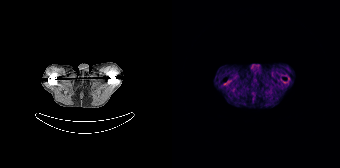
Paired axial CT (left) and PSMA PET (right), 68Ga-PSMA tracer. Acquired on Siemens Biograph 64-4R TruePoint. PET matrix 168×168, 4.1 mm in-plane voxel size. This slice has no annotated PSMA-avid lesion.